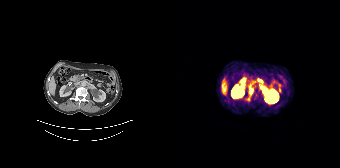
Findings: Coordinates are pixels of the whole 340×168 image, on the PET (right) panel. PSMA-avid tumor lesion bounding box (x0, y0)-(x1, y1): (250, 89)-(253, 94). Small PSMA-avid focus (2 to 4 PET voxels across) near (center x, center y): (248, 99).
Technique: Left: CT. Right: PSMA PET, same axial level, [68Ga]Ga-PSMA-11 tracer. acquired on Siemens Biograph 64-4R TruePoint. PET matrix 168×168, 4.1 mm in-plane voxel size.